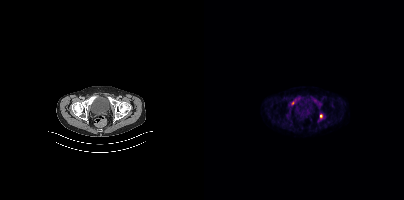
- Left: CT. Right: PSMA PET, same axial level, [18F]PSMA-1007 tracer
- acquired on Siemens Biograph mCT Flow 20
Findings: Coordinates are pixels of the whole 404×200 image, on the PET (right) panel. PSMA-avid tumor lesion bounding boxes (x0,y0,x1,y1): [311,97,316,102]; [320,114,322,118]. Small PSMA-avid focus (2 to 4 PET voxels across) near (center x, center y): (292, 103).